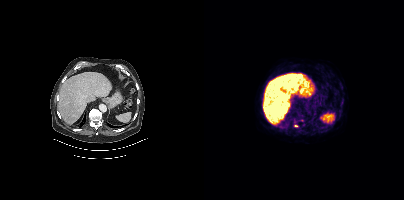
Coordinates are pixels of the whole 404×200 image, on the PET (right) panel. Small PSMA-avid focus (2 to 4 PET voxels across) near (center x, center y): (296, 125).
modality: PSMA PET/CT | tracer: 18F | view: axial | PET matrix: 200×200